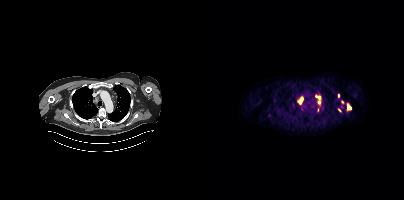
Coordinates are pixels of the whole 404×200 image, on the PET (right) panel. (showing 7 of 9 foci) PSMA-avid tumor lesion bounding boxes (x1, y1, x2, y2): x1=299 y1=97 x2=302 y2=103; x1=316 y1=95 x2=320 y2=99; x1=348 y1=105 x2=350 y2=109. Small PSMA-avid foci (2 to 4 PET voxels across) near (center x, center y): (338, 95); (319, 102); (339, 110); (269, 115). Left: CT. Right: PSMA PET, same axial level, 68Ga-PSMA tracer. PET matrix 200×200, 4.1 mm in-plane voxel size.